Two-panel axial: CT | PSMA PET, [18F]PSMA-1007 tracer.
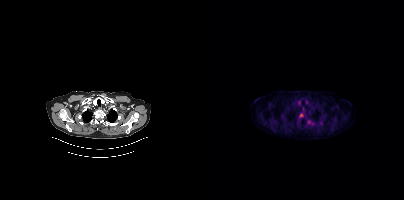
Coordinates are pixels of the whole 404×200 image, on the PET (right) panel. PSMA-avid tumor lesion bounding boxes:
| # | x0 | y0 | x1 | y1 |
|---|---|---|---|---|
| 1 | 299 | 113 | 303 | 117 |
Small PSMA-avid focus (2 to 4 PET voxels across) near (center x, center y): (313, 123).